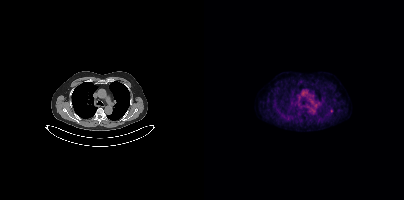
{"modality":"PSMA PET/CT","view":"axial","tracer":"[18F]PSMA-1007","image_size":[404,200],"boxes_on":"pet_panel","coord_format":"x0,y0,x1,y1","lesion_bboxes":[],"small_foci_centers":[[331,111]]}